Left: CT. Right: PSMA PET, same axial level, [68Ga]Ga-PSMA-11 tracer.
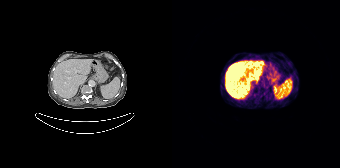
No PSMA-avid tumor lesions on this slice.